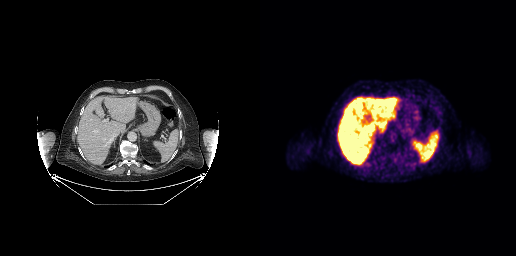
This slice has no annotated PSMA-avid lesion.